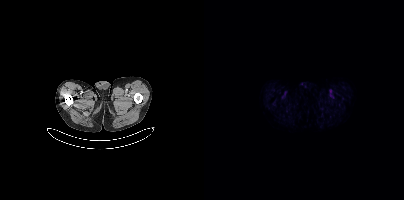
No PSMA-avid tumor lesions on this slice.